modality: PSMA PET/CT | tracer: 68Ga | view: axial | PET matrix: 256×256
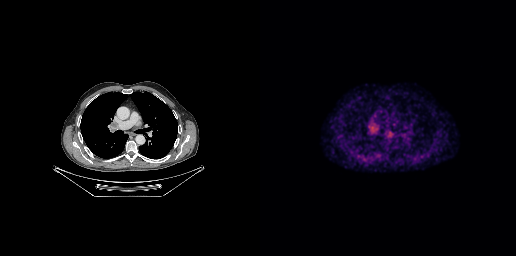
Coordinates are pixels of the whole 516×256 image, on the PET (right) panel. PSMA-avid tumor lesion bounding box (x1, y1, x2, y2): x1=388 y1=133 x2=392 y2=136.